Paired axial CT (left) and PSMA PET (right), [68Ga]Ga-PSMA-11 tracer. Slice 78 of 195.
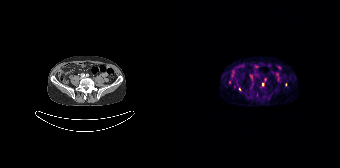
Coordinates are pixels of the whole 340×168 image, on the PET (right) panel. (showing 1 of 3 foci) Small PSMA-avid focus (2 to 4 PET voxels across) near (center x, center y): (239, 89).